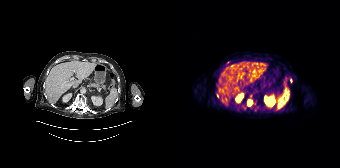
Two-panel axial: CT | PSMA PET, 68Ga tracer. Slice 123 of 195. PET matrix 168×168, 4.1 mm in-plane voxel size.
Coordinates are pixels of the whole 340×168 image, on the PET (right) panel. PSMA-avid tumor lesion bounding boxes (partial; 1 more focus not listed):
| # | x0 | y0 | x1 | y1 |
|---|---|---|---|---|
| 1 | 248 | 100 | 252 | 105 |